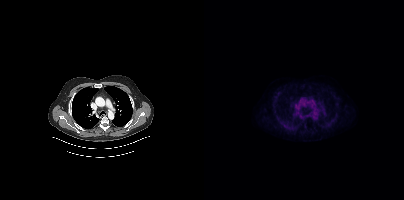
Paired axial CT (left) and PSMA PET (right), 18F tracer. Acquired on Siemens Biograph mCT Flow 20. PET matrix 200×200, 4.1 mm in-plane voxel size. Negative for PSMA-avid disease on this slice.